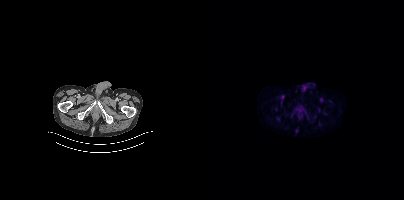
{"modality":"PSMA PET/CT","view":"axial","tracer":"18F-PSMA","image_size":[404,200],"boxes_on":"pet_panel","coord_format":"x0,y0,x1,y1","psma_avid_lesions":false}